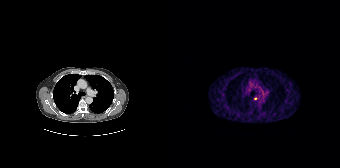
Only PSMA-avid lesion pieces thinner than 2 PET voxels on this slice (not listed). Paired axial CT (left) and PSMA PET (right), 68Ga tracer. Acquired on Siemens Biograph 64-4R TruePoint. Slice position z = -394 mm. PET matrix 168×168, 4.1 mm in-plane voxel size.